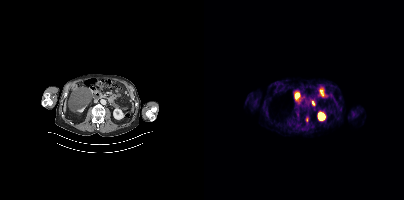
{"image_size":[404,200],"boxes_on":"pet_panel","coord_format":"x0,y0,x1,y1","lesion_bboxes":[[306,117,308,121]],"modality":"PSMA PET/CT","view":"axial","tracer":"18F"}